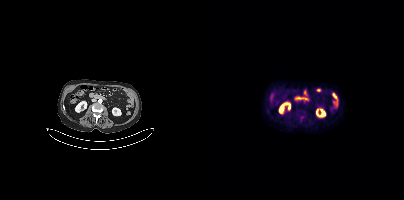
No PSMA-avid tumor lesions on this slice.